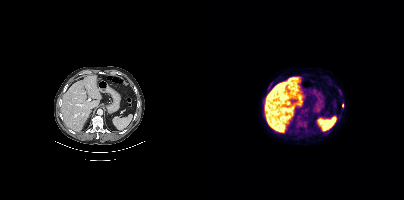
{"modality":"PSMA PET/CT","view":"axial","tracer":"18F","image_size":[404,200],"boxes_on":"pet_panel","coord_format":"x0,y0,x1,y1","lesion_bboxes":[],"small_foci_centers":[[342,105],[270,84]]}